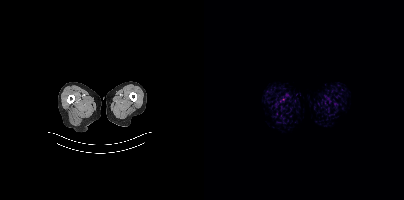
{"modality":"PSMA PET/CT","view":"axial","tracer":"18F-PSMA","image_size":[404,200],"boxes_on":"pet_panel","coord_format":"x0,y0,x1,y1","psma_avid_lesions":false}